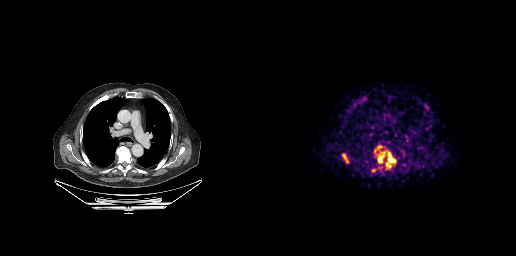
Coordinates are pixels of the whole 516×256 image, on the PET (right) panel. (showing 2 of 3 foci) PSMA-avid tumor lesion bounding box (x0,y0,x1,y1): [374,145,396,169]. Small PSMA-avid focus (2 to 4 PET voxels across) near (center x, center y): (373, 170).